Two-panel axial: CT | PSMA PET, 68Ga tracer.
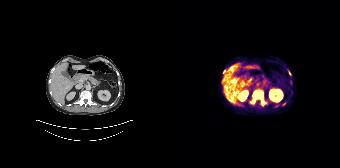
Coordinates are pixels of the whole 340×168 image, on the PET (right) panel. (showing 5 of 6 foci) PSMA-avid tumor lesion bounding boxes (x1, y1, x2, y2): x1=250 y1=89 x2=265 y2=104 | x1=236 y1=103 x2=240 y2=105. Small PSMA-avid foci (2 to 4 PET voxels across) near (center x, center y): (283, 104) | (223, 72) | (289, 73).